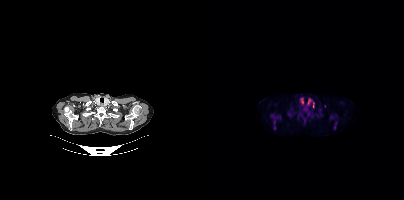
Findings: Coordinates are pixels of the whole 404×200 image, on the PET (right) panel. PSMA-avid tumor lesion bounding boxes (x0,y0,x1,y1): [271,115,277,124] [334,121,336,129] [313,103,314,107]. Small PSMA-avid foci (2 to 4 PET voxels across) near (center x, center y): (274, 127) (279, 117) (336, 116).
Technique: Paired axial CT (left) and PSMA PET (right), 18F tracer. acquired on Siemens Biograph mCT Flow 20.